modality: PSMA PET/CT | tracer: 18F-PSMA | view: axial
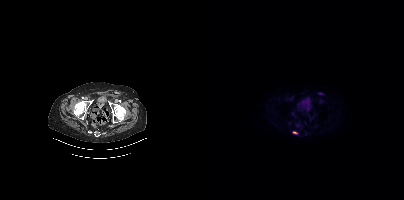
Coordinates are pixels of the whole 404×200 image, on the PET (right) panel. PSMA-avid tumor lesion bounding box (x0, y0)-(x1, y1): (292, 131)-(298, 134).